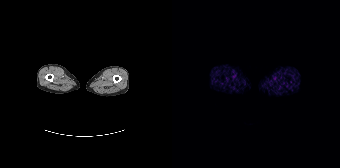
{"modality":"PSMA PET/CT","view":"axial","tracer":"[68Ga]Ga-PSMA-11","image_size":[340,168],"boxes_on":"pet_panel","coord_format":"x0,y0,x1,y1","psma_avid_lesions":false}